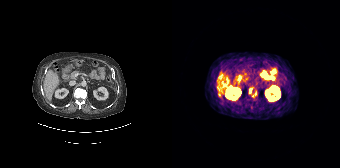
Technique: Paired axial CT (left) and PSMA PET (right), [68Ga]Ga-PSMA-11 tracer. PET matrix 168×168, 4.1 mm in-plane voxel size.
Findings: Coordinates are pixels of the whole 340×168 image, on the PET (right) panel. Small PSMA-avid foci (2 to 4 PET voxels across) near (center x, center y): (250, 90); (255, 93); (252, 95).